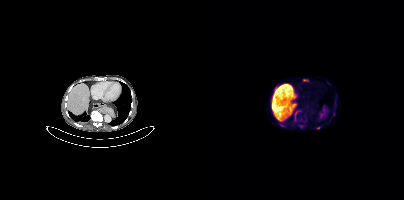
{"image_size":[404,200],"boxes_on":"pet_panel","coord_format":"x0,y0,x1,y1","partial":true,"lesion_bboxes":[[294,111,300,120]],"modality":"PSMA PET/CT","view":"axial","tracer":"18F"}